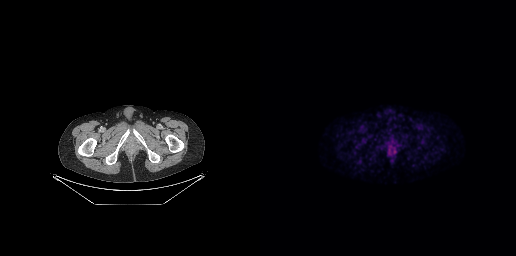
{"modality":"PSMA PET/CT","view":"axial","tracer":"[18F]PSMA-1007","image_size":[516,256],"boxes_on":"pet_panel","coord_format":"x0,y0,x1,y1","psma_avid_lesions":false}